Two-panel axial: CT | PSMA PET, [18F]PSMA-1007 tracer. PET matrix 256×256, 2.7 mm in-plane voxel size.
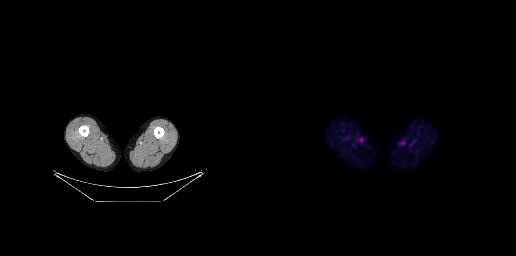
Negative for PSMA-avid disease on this slice.